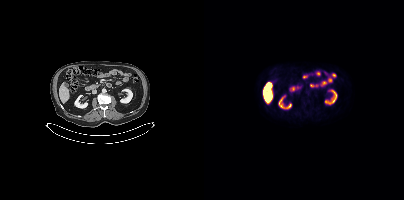
Negative for PSMA-avid disease on this slice. Two-panel axial: CT | PSMA PET, [18F]PSMA-1007 tracer. Acquired on Siemens Biograph mCT Flow 20. PET matrix 200×200, 4.1 mm in-plane voxel size.